- Left: CT. Right: PSMA PET, same axial level, 18F-PSMA tracer
- acquired on Siemens Biograph mCT Flow 20
- slice position z = -1532 mm
- PET matrix 200×200, 4.1 mm in-plane voxel size
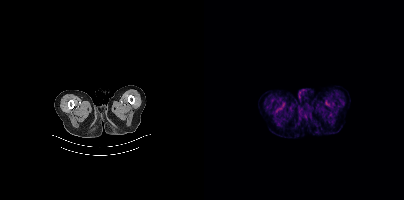
Findings: This slice has no annotated PSMA-avid lesion.